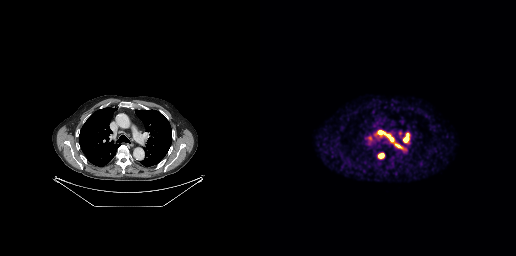
{"modality":"PSMA PET/CT","view":"axial","tracer":"[68Ga]Ga-PSMA-11","image_size":[516,256],"boxes_on":"pet_panel","coord_format":"x0,y0,x1,y1","partial":true,"lesion_bboxes":[[378,130,394,141],[404,134,408,142],[379,153,383,157]],"small_foci_centers":[[398,146]]}